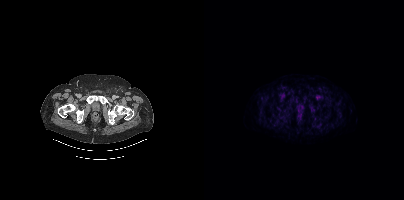
Findings: No tumor lesions annotated on this slice.
Technique: Left: CT. Right: PSMA PET, same axial level, 18F-PSMA tracer.